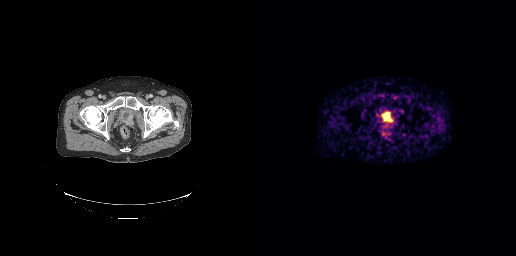
Coordinates are pixels of the whole 516×256 image, on the PET (right) panel. PSMA-avid tumor lesion bounding box (x1, y1, x2, y2): x1=384 y1=117 x2=392 y2=121.
modality: PSMA PET/CT | tracer: 68Ga | view: axial